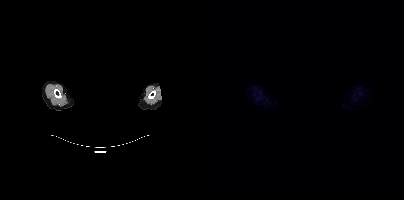
{"modality":"PSMA PET/CT","view":"axial","tracer":"18F-PSMA","image_size":[404,200],"boxes_on":"pet_panel","coord_format":"x0,y0,x1,y1","de-identification":"rectangular block over head set to black","psma_avid_lesions":false}